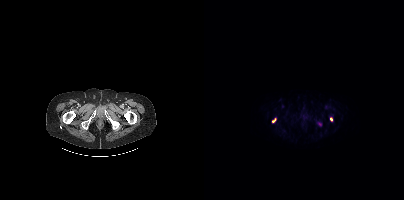
{"modality":"PSMA PET/CT","view":"axial","tracer":"18F-PSMA","image_size":[404,200],"boxes_on":"pet_panel","coord_format":"x0,y0,x1,y1","lesion_bboxes":[[330,117,332,121],[272,118,275,122]]}